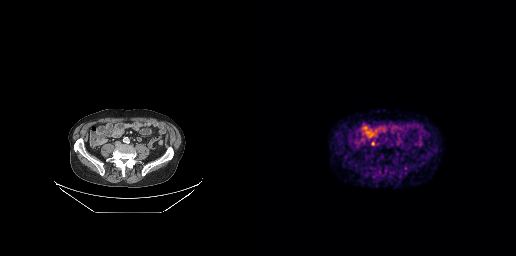
Technique: Left: CT. Right: PSMA PET, same axial level, [68Ga]Ga-PSMA-11 tracer. slice position z = -699 mm. PET matrix 256×256, 2.7 mm in-plane voxel size.
Findings: Coordinates are pixels of the whole 516×256 image, on the PET (right) panel. Small PSMA-avid focus (2 to 4 PET voxels across) near (center x, center y): (372, 143).